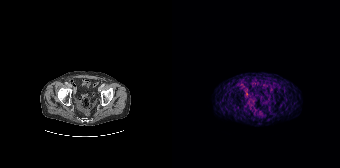
{"modality":"PSMA PET/CT","view":"axial","tracer":"68Ga-PSMA","image_size":[340,168],"boxes_on":"pet_panel","coord_format":"x0,y0,x1,y1","psma_avid_lesions":false}